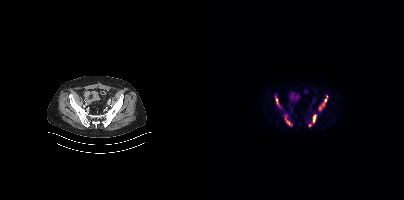
Coordinates are pixels of the whole 404×200 image, on the PET (right) panel. PSMA-avid tumor lesion bounding boxes:
| # | x0 | y0 | x1 | y1 |
|---|---|---|---|---|
| 1 | 319 | 95 | 327 | 109 |
| 2 | 275 | 96 | 278 | 105 |
| 3 | 285 | 117 | 291 | 125 |
| 4 | 313 | 115 | 315 | 121 |
Small PSMA-avid focus (2 to 4 PET voxels across) near (center x, center y): (310, 125).
Left: CT. Right: PSMA PET, same axial level, 18F tracer. Slice position z = -1404 mm.